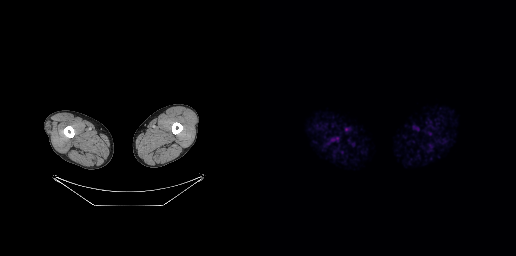
This slice has no annotated PSMA-avid lesion.